- Paired axial CT (left) and PSMA PET (right), 18F tracer
- slice 268 of 401
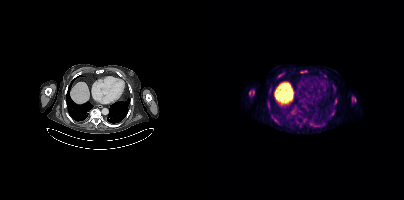
Findings: Coordinates are pixels of the whole 404×200 image, on the PET (right) panel. (showing 5 of 7 foci) PSMA-avid tumor lesion bounding boxes (x0,y0,x1,y1): [249,90,254,95] [352,97,355,101] [267,104,270,109] [274,119,278,123]. Small PSMA-avid focus (2 to 4 PET voxels across) near (center x, center y): (280, 75).